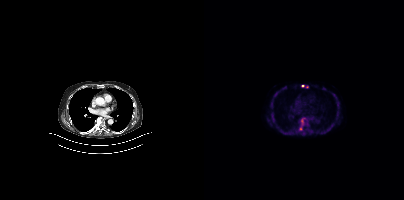
Coordinates are pixels of the whole 404×200 image, on the PET (right) panel. (showing 3 of 4 foci) PSMA-avid tumor lesion bounding box (x0, y0)-(x1, y1): (299, 119)-(304, 128). Small PSMA-avid foci (2 to 4 PET voxels across) near (center x, center y): (302, 85); (308, 129).